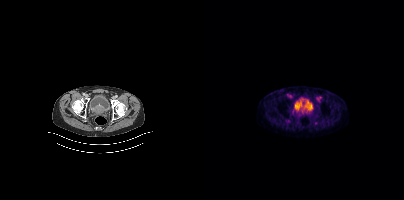
Technique: Two-panel axial: CT | PSMA PET, 18F-PSMA tracer. acquired on Siemens Biograph mCT Flow 20. PET matrix 200×200, 4.1 mm in-plane voxel size.
Findings: Coordinates are pixels of the whole 404×200 image, on the PET (right) panel. PSMA-avid tumor lesion bounding box (x0,y0,x1,y1): [298,105,309,112].